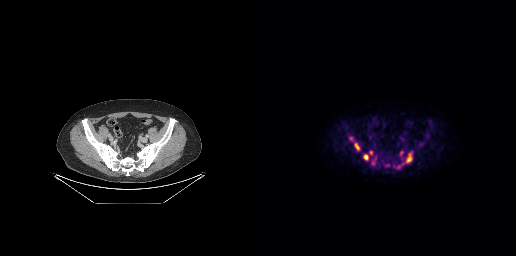
Coordinates are pixels of the whole 516×256 image, on the PET (right) panel. PSMA-avid tumor lesion bounding boxes (x0, y0)-(x1, y1): (354, 142)-(360, 151) | (406, 152)-(412, 160) | (363, 154)-(368, 160) | (349, 137)-(353, 140). Small PSMA-avid foci (2 to 4 PET voxels across) near (center x, center y): (371, 152) | (401, 152) | (373, 163) | (398, 166). Paired axial CT (left) and PSMA PET (right), 18F-PSMA tracer. Acquired on GE Discovery 690. Slice 95 of 299.